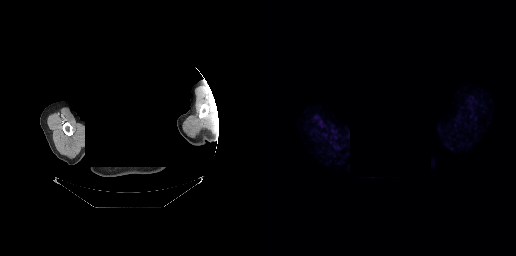
No tumor lesions annotated on this slice.
A rectangular block over the head has been blanked out for de-identification.